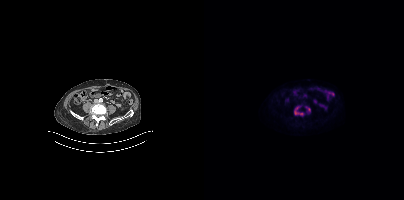
{"image_size":[404,200],"boxes_on":"pet_panel","coord_format":"x0,y0,x1,y1","lesion_bboxes":[[294,106,303,116],[306,106,310,112]],"modality":"PSMA PET/CT","view":"axial","tracer":"[18F]PSMA-1007"}